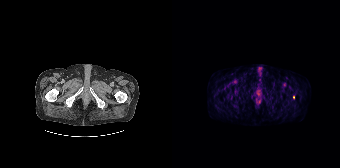
{"modality":"PSMA PET/CT","view":"axial","tracer":"[18F]PSMA-1007","image_size":[340,168],"boxes_on":"pet_panel","coord_format":"x0,y0,x1,y1","lesion_bboxes":[],"small_foci_centers":[[293,97]]}